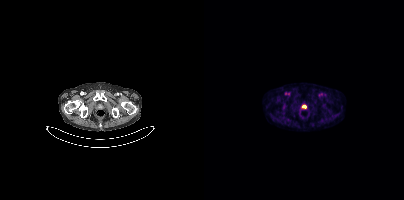
Coordinates are pixels of the whole 404×200 image, on the PET (right) panel. PSMA-avid tumor lesion bounding box (x0,y0,x1,y1): [302,105,306,108].